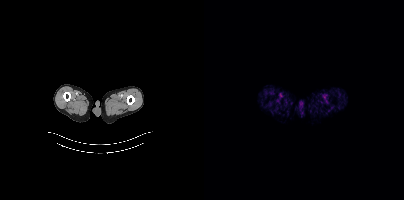
No tumor lesions annotated on this slice.